- Two-panel axial: CT | PSMA PET, 18F-PSMA tracer
- acquired on Siemens Biograph mCT Flow 20
- slice 263 of 407
- PET matrix 200×200, 4.1 mm in-plane voxel size
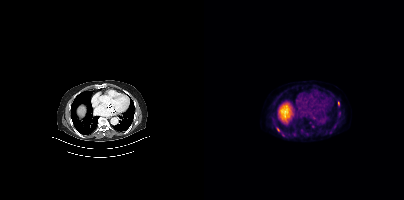
Findings: Coordinates are pixels of the whole 404×200 image, on the PET (right) panel. (showing 5 of 7 foci) PSMA-avid tumor lesion bounding box (x0, y0)-(x1, y1): (338, 101)-(339, 105). Small PSMA-avid foci (2 to 4 PET voxels across) near (center x, center y): (313, 126) / (278, 129) / (294, 135) / (334, 126).